modality: PSMA PET/CT | tracer: [18F]PSMA-1007 | view: axial
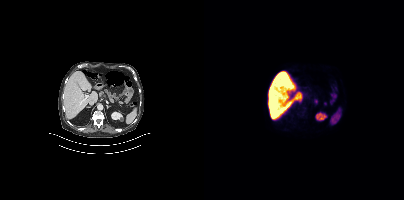
No PSMA-avid tumor lesions on this slice.